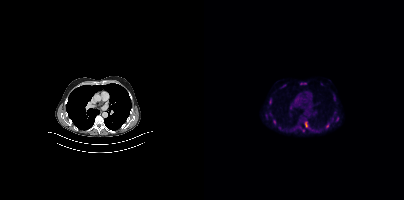
Paired axial CT (left) and PSMA PET (right), 18F-PSMA tracer. Acquired on Siemens Biograph mCT Flow 20. PET matrix 200×200, 4.1 mm in-plane voxel size.
Coordinates are pixels of the whole 404×200 image, on the PET (right) panel. PSMA-avid tumor lesion bounding boxes (partial; 1 more focus not listed):
| # | x0 | y0 | x1 | y1 |
|---|---|---|---|---|
| 1 | 300 | 82 | 306 | 84 |
| 2 | 269 | 99 | 271 | 104 |
| 3 | 336 | 117 | 338 | 121 |
| 4 | 273 | 120 | 275 | 124 |
Small PSMA-avid foci (2 to 4 PET voxels across) near (center x, center y): (332, 119); (334, 112).